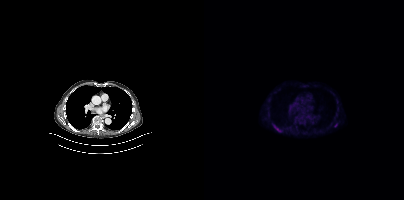
{"modality":"PSMA PET/CT","view":"axial","tracer":"[18F]PSMA-1007","image_size":[404,200],"boxes_on":"pet_panel","coord_format":"x0,y0,x1,y1","lesion_bboxes":[[274,125,280,131]],"small_foci_centers":[[336,125]]}